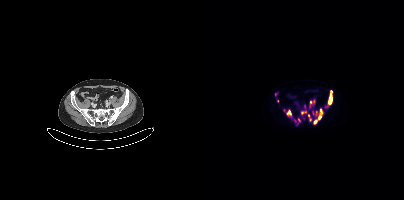
Coordinates are pixels of the whole 404×200 image, on the PET (right) panel. (showing 11 of 15 foci) PSMA-avid tumor lesion bounding boxes (x0, y0)-(x1, y1): (328, 90)-(332, 104) / (318, 109)-(322, 119) / (287, 110)-(291, 117) / (310, 100)-(314, 105) / (301, 111)-(305, 115) / (309, 116)-(311, 121). Small PSMA-avid foci (2 to 4 PET voxels across) near (center x, center y): (315, 121) / (299, 119) / (275, 94) / (295, 120) / (316, 111).